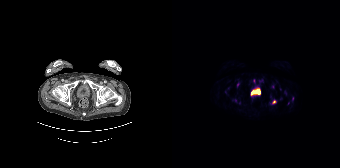
Coordinates are pixels of the whole 340×168 image, on the PET (right) panel. (showing 2 of 4 foci) PSMA-avid tumor lesion bounding box (x0, y0)-(x1, y1): (272, 100)-(276, 103). Small PSMA-avid focus (2 to 4 PET voxels across) near (center x, center y): (237, 84).
modality: PSMA PET/CT | tracer: 18F | view: axial